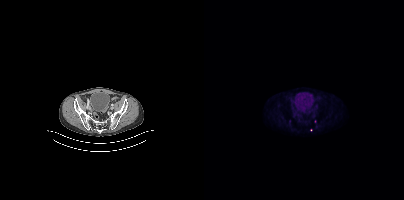
{"modality":"PSMA PET/CT","view":"axial","tracer":"[18F]PSMA-1007","image_size":[404,200],"boxes_on":"pet_panel","coord_format":"x0,y0,x1,y1","partial":true,"lesion_bboxes":[]}